Paired axial CT (left) and PSMA PET (right), 68Ga tracer. Acquired on Siemens Biograph 64-4R TruePoint. Slice position z = -40 mm. Head region blanked for anonymization (face removed).
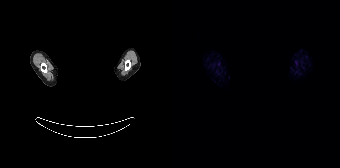
This slice has no annotated PSMA-avid lesion.